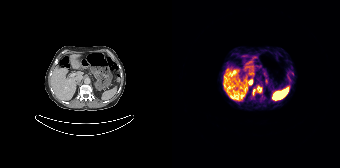
modality: PSMA PET/CT | tracer: 68Ga | view: axial | PET matrix: 168×168
Coordinates are pixels of the whole 340×168 image, on the PET (right) panel. PSMA-avid tumor lesion bounding boxes (x1, y1, x2, y2): x1=257 y1=86 x2=261 y2=92 | x1=253 y1=89 x2=255 y2=94.